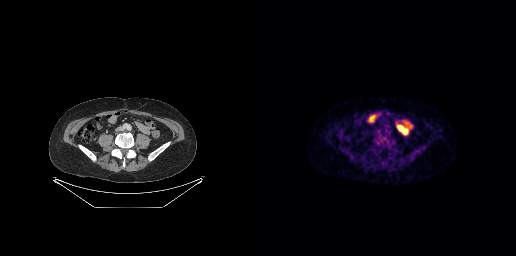
Technique: Two-panel axial: CT | PSMA PET, [18F]PSMA-1007 tracer. slice position z = -755 mm. PET matrix 256×256, 2.7 mm in-plane voxel size.
Findings: Negative for PSMA-avid disease on this slice.